Technique: Two-panel axial: CT | PSMA PET, 18F-PSMA tracer.
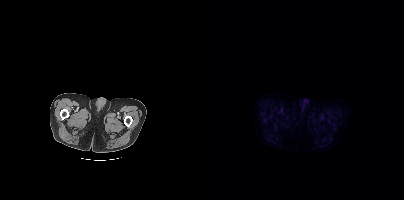
Findings: No tumor lesions annotated on this slice.